Paired axial CT (left) and PSMA PET (right), 68Ga-PSMA tracer. PET matrix 200×200, 4.1 mm in-plane voxel size.
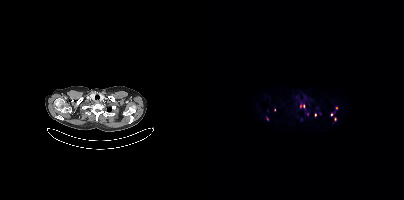
Coordinates are pixels of the whole 404×200 image, on the PET (right) panel. (showing 7 of 10 foci) Small PSMA-avid foci (2 to 4 PET voxels across) near (center x, center y): (300, 105) / (331, 114) / (315, 115) / (303, 106) / (274, 109) / (307, 113) / (336, 107).